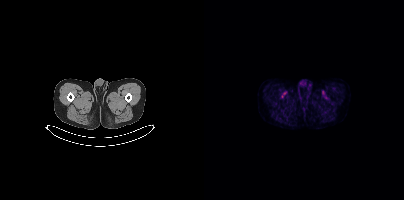
Left: CT. Right: PSMA PET, same axial level, 18F tracer. This slice has no annotated PSMA-avid lesion.